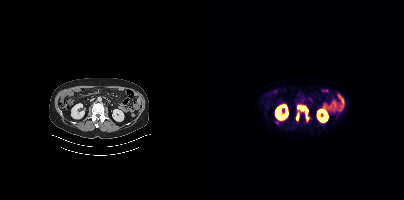
Findings: Coordinates are pixels of the whole 404×200 image, on the PET (right) panel. PSMA-avid tumor lesion bounding boxes (x0,y0,x1,y1): [297,105,308,120], [296,113,298,120].
- Paired axial CT (left) and PSMA PET (right), 18F-PSMA tracer
- acquired on Siemens Biograph mCT Flow 20